- Paired axial CT (left) and PSMA PET (right), [68Ga]Ga-PSMA-11 tracer
- slice position z = -964 mm
- PET matrix 168×168, 4.1 mm in-plane voxel size
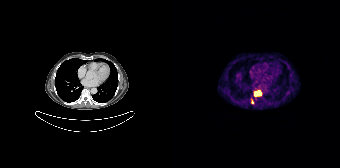
Findings: Coordinates are pixels of the whole 340×168 image, on the PET (right) panel. PSMA-avid tumor lesion bounding box (x0, y0)-(x1, y1): (255, 92)-(261, 95). Small PSMA-avid focus (2 to 4 PET voxels across) near (center x, center y): (252, 101).